modality: PSMA PET/CT | tracer: 18F | view: axial
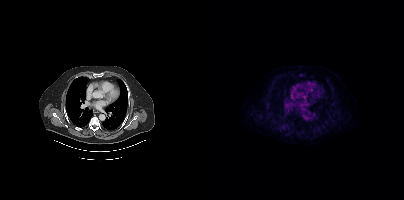
No PSMA-avid tumor lesions on this slice.